Two-panel axial: CT | PSMA PET, [18F]PSMA-1007 tracer. A rectangular block over the head has been blanked out for de-identification.
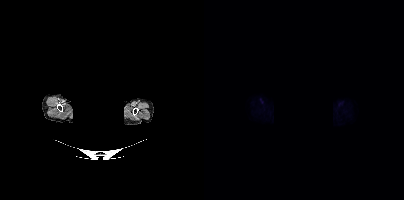
This slice has no annotated PSMA-avid lesion.